Two-panel axial: CT | PSMA PET, 18F-PSMA tracer. Slice position z = -236 mm. PET matrix 200×200, 4.1 mm in-plane voxel size.
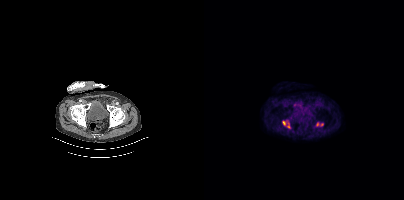
Coordinates are pixels of the whole 404×200 image, on the PET (right) panel. PSMA-avid tumor lesion bounding boxes:
| # | x0 | y0 | x1 | y1 |
|---|---|---|---|---|
| 1 | 282 | 121 | 290 | 128 |
| 2 | 315 | 122 | 323 | 126 |
Small PSMA-avid focus (2 to 4 PET voxels across) near (center x, center y): (294, 104).